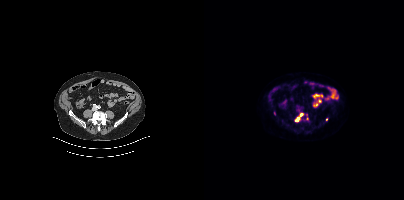
Two-panel axial: CT | PSMA PET, 18F tracer. Acquired on Siemens Biograph mCT Flow 20.
Coordinates are pixels of the whole 404×200 image, on the PET (right) panel. PSMA-avid tumor lesion bounding boxes (partial; 1 more focus not listed):
| # | x0 | y0 | x1 | y1 |
|---|---|---|---|---|
| 1 | 295 | 113 | 303 | 121 |
Small PSMA-avid focus (2 to 4 PET voxels across) near (center x, center y): (326, 119).